Left: CT. Right: PSMA PET, same axial level, [68Ga]Ga-PSMA-11 tracer. Slice 185 of 411.
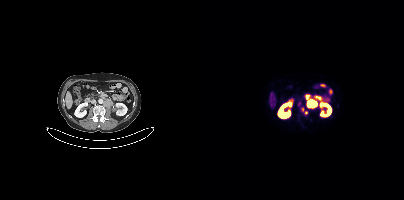
Coordinates are pixels of the whole 404×200 image, on the PET (right) panel. PSMA-avid tumor lesion bounding boxes:
| # | x0 | y0 | x1 | y1 |
|---|---|---|---|---|
| 1 | 301 | 107 | 307 | 113 |
Small PSMA-avid focus (2 to 4 PET voxels across) near (center x, center y): (299, 103).